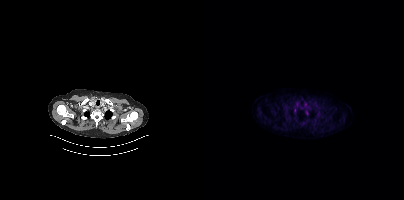
Negative for PSMA-avid disease on this slice.
modality: PSMA PET/CT | tracer: 18F-PSMA | view: axial